Two-panel axial: CT | PSMA PET, [68Ga]Ga-PSMA-11 tracer. Acquired on Siemens Biograph mCT Flow 20. Slice position z = -558 mm. PET matrix 200×200, 4.1 mm in-plane voxel size.
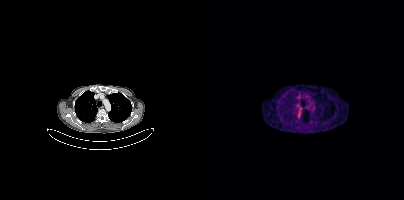
No PSMA-avid tumor lesions on this slice.